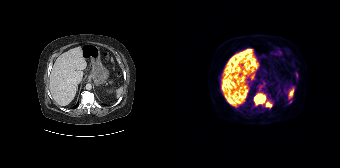
{"modality":"PSMA PET/CT","view":"axial","tracer":"[68Ga]Ga-PSMA-11","image_size":[340,168],"boxes_on":"pet_panel","coord_format":"x0,y0,x1,y1","lesion_bboxes":[[254,93,265,105],[266,102,271,107]],"small_foci_centers":[[291,94]]}